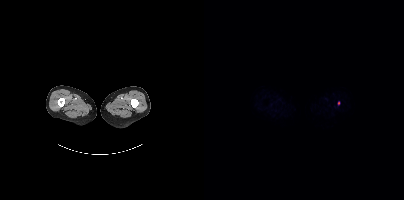
Paired axial CT (left) and PSMA PET (right), 18F tracer. Acquired on Siemens Biograph mCT Flow 20. Slice position z = -1180 mm. Coordinates are pixels of the whole 404×200 image, on the PET (right) panel. Small PSMA-avid focus (2 to 4 PET voxels across) near (center x, center y): (338, 103).